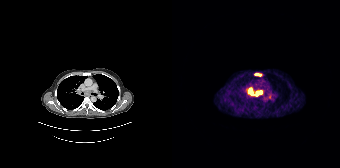
modality: PSMA PET/CT | tracer: [68Ga]Ga-PSMA-11 | view: axial
Coordinates are pixels of the whole 340×168 image, on the PET (right) panel. PSMA-avid tumor lesion bounding boxes (x0, y0)-(x1, y1): (247, 87)-(262, 96); (254, 72)-(262, 76).